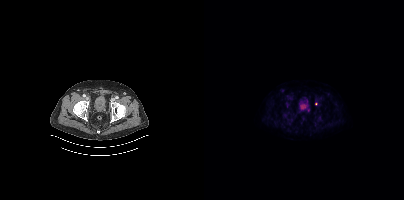
Left: CT. Right: PSMA PET, same axial level, 18F-PSMA tracer. PET matrix 200×200, 4.1 mm in-plane voxel size. Coordinates are pixels of the whole 404×200 image, on the PET (right) panel. Small PSMA-avid focus (2 to 4 PET voxels across) near (center x, center y): (315, 103).